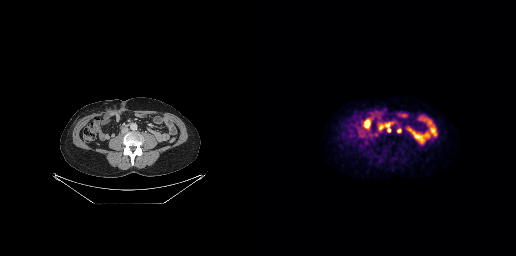
modality: PSMA PET/CT | tracer: [18F]PSMA-1007 | view: axial | PET matrix: 256×256
Coordinates are pixels of the whole 516×256 image, on the PET (right) panel. PSMA-avid tumor lesion bounding boxes (x1, y1, x2, y2): x1=379 y1=125 x2=390 y2=132 / x1=397 y1=129 x2=401 y2=132.